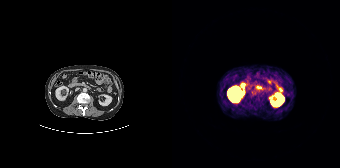
Technique: Left: CT. Right: PSMA PET, same axial level, [68Ga]Ga-PSMA-11 tracer. acquired on Siemens Biograph 64-4R TruePoint. slice 87 of 195.
Findings: This slice has no annotated PSMA-avid lesion.